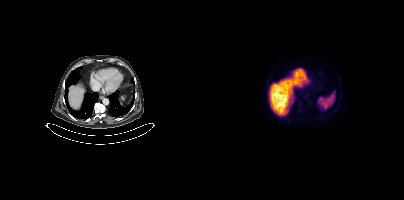
This slice has no annotated PSMA-avid lesion.